- Paired axial CT (left) and PSMA PET (right), [18F]PSMA-1007 tracer
- acquired on Siemens Biograph mCT Flow 20
- PET matrix 200×200, 4.1 mm in-plane voxel size
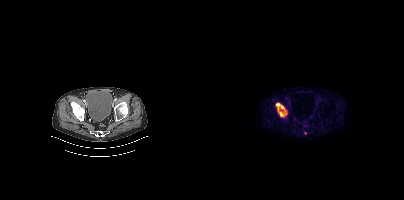
Findings: Coordinates are pixels of the whole 404×200 image, on the PET (right) panel. PSMA-avid tumor lesion bounding box (x0, y0)-(x1, y1): (276, 103)-(287, 117). Small PSMA-avid focus (2 to 4 PET voxels across) near (center x, center y): (305, 133).